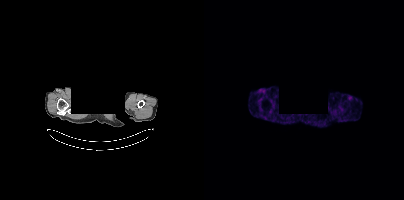
{"modality":"PSMA PET/CT","view":"axial","tracer":"[68Ga]Ga-PSMA-11","image_size":[404,200],"boxes_on":"pet_panel","coord_format":"x0,y0,x1,y1","redaction":"rectangular block over head set to black","psma_avid_lesions":false}